Two-panel axial: CT | PSMA PET, 18F tracer. Acquired on Siemens Biograph 64-4R TruePoint.
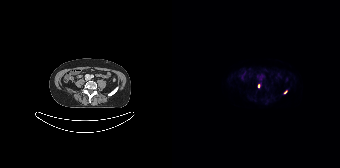
Coordinates are pixels of the whole 340×168 image, on the PET (right) panel. Small PSMA-avid foci (2 to 4 PET voxels across) near (center x, center y): (258, 85); (285, 92).